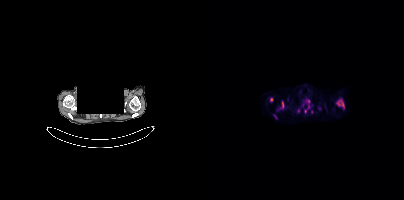
Findings: Coordinates are pixels of the whole 404×200 image, on the PET (right) panel. (showing 7 of 10 foci) PSMA-avid tumor lesion bounding boxes (x0, y0)-(x1, y1): (336, 99)-(344, 108) / (305, 99)-(309, 102) / (282, 101)-(284, 108). Small PSMA-avid foci (2 to 4 PET voxels across) near (center x, center y): (271, 99) / (305, 111) / (319, 108) / (275, 117).
- Left: CT. Right: PSMA PET, same axial level, 18F-PSMA tracer
- de-identified by setting a box covering the face to black before release